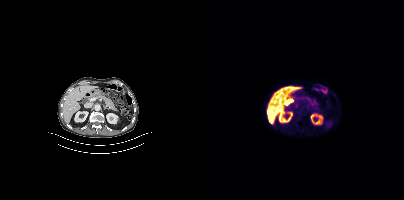
Technique: Paired axial CT (left) and PSMA PET (right), 18F-PSMA tracer. acquired on Siemens Biograph mCT Flow 20.
Findings: No tumor lesions annotated on this slice.